Technique: Paired axial CT (left) and PSMA PET (right), 68Ga-PSMA tracer.
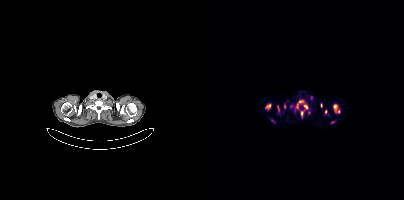
Findings: Coordinates are pixels of the whole 404×200 image, on the PET (right) panel. (showing 9 of 15 foci) PSMA-avid tumor lesion bounding boxes (x0,y0,x1,y1): [334,105,339,112], [301,111,303,118], [265,104,270,108], [304,104,307,109]. Small PSMA-avid foci (2 to 4 PET voxels across) near (center x, center y): (291, 106), (300, 102), (325, 111), (296, 108), (284, 106).